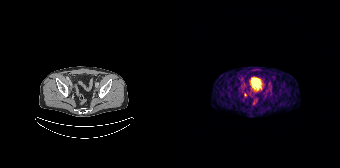
{"modality":"PSMA PET/CT","view":"axial","tracer":"[68Ga]Ga-PSMA-11","image_size":[340,168],"boxes_on":"pet_panel","coord_format":"x0,y0,x1,y1","lesion_bboxes":[],"small_foci_centers":[[245,94]]}